Paired axial CT (left) and PSMA PET (right), [18F]PSMA-1007 tracer. PET matrix 200×200, 4.1 mm in-plane voxel size.
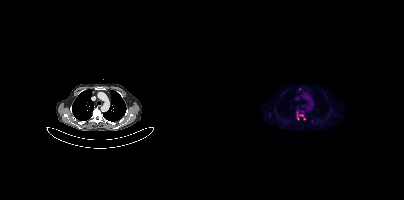
Coordinates are pixels of the whole 404×200 image, on the PET (right) panel. PSMA-avid tumor lesion bounding box (x0, y0)-(x1, y1): (297, 111)-(303, 119). Small PSMA-avid focus (2 to 4 PET voxels across) near (center x, center y): (304, 118).